Technique: Left: CT. Right: PSMA PET, same axial level, 68Ga-PSMA tracer. slice position z = -1080 mm.
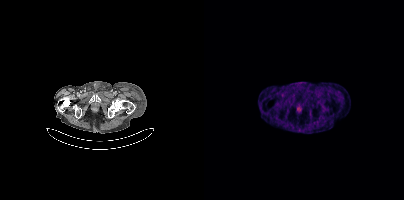
Findings: Coordinates are pixels of the whole 404×200 image, on the PET (right) panel. Small PSMA-avid focus (2 to 4 PET voxels across) near (center x, center y): (298, 108).